Technique: Left: CT. Right: PSMA PET, same axial level, 68Ga-PSMA tracer. slice 108 of 405.
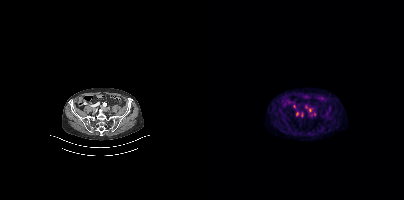
Findings: Coordinates are pixels of the whole 404×200 image, on the PET (right) panel. Small PSMA-avid foci (2 to 4 PET voxels across) near (center x, center y): (294, 106) / (302, 115) / (314, 114) / (310, 110) / (310, 115) / (306, 107) / (297, 113).